Two-panel axial: CT | PSMA PET, [18F]PSMA-1007 tracer. Slice position z = -946 mm.
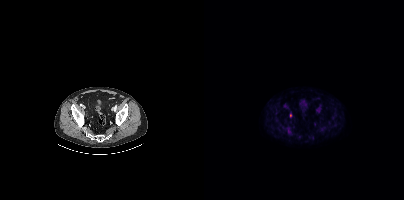
Coordinates are pixels of the whole 404×200 image, on the PET (right) panel. Small PSMA-avid focus (2 to 4 PET voxels across) near (center x, center y): (290, 115).